Left: CT. Right: PSMA PET, same axial level, [18F]PSMA-1007 tracer. Slice 61 of 263.
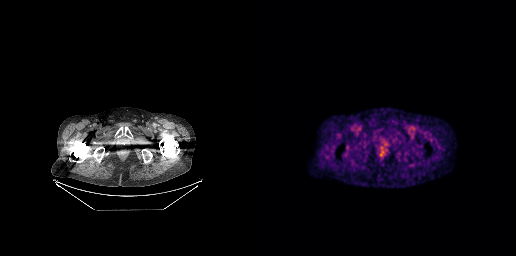
No PSMA-avid tumor lesions on this slice.